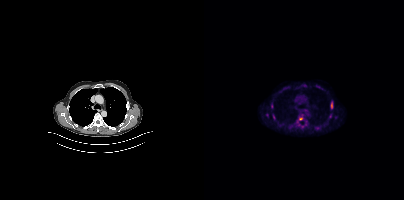
{"image_size":[404,200],"boxes_on":"pet_panel","coord_format":"x0,y0,x1,y1","partial":true,"lesion_bboxes":[[330,100,333,109],[315,127,319,129],[271,104,272,108],[273,115,275,119],[307,120,308,124]],"small_foci_centers":[[330,115],[267,114],[300,118]],"modality":"PSMA PET/CT","view":"axial","tracer":"18F"}